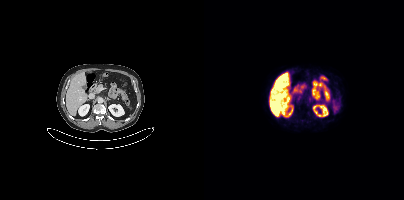
- Two-panel axial: CT | PSMA PET, [18F]PSMA-1007 tracer
- slice position z = -510 mm
- PET matrix 200×200, 4.1 mm in-plane voxel size
Findings: Coordinates are pixels of the whole 404×200 image, on the PET (right) panel. PSMA-avid tumor lesion bounding boxes (x0,y0,x1,y1): [296,96,300,101] [309,97,313,102].